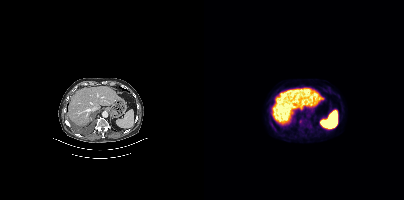
Findings: Coordinates are pixels of the whole 404×200 image, on the PET (right) panel. Small PSMA-avid foci (2 to 4 PET voxels across) near (center x, center y): (300, 121) / (274, 128).
Technique: Paired axial CT (left) and PSMA PET (right), [18F]PSMA-1007 tracer. PET matrix 200×200, 4.1 mm in-plane voxel size.